modality: PSMA PET/CT | tracer: [18F]PSMA-1007 | view: axial | PET matrix: 200×200
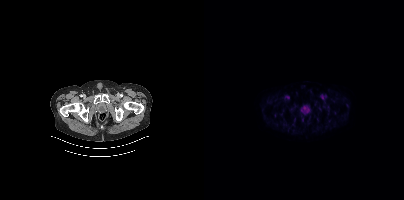
This slice has no annotated PSMA-avid lesion.